Technique: Left: CT. Right: PSMA PET, same axial level, [18F]PSMA-1007 tracer. slice 56 of 389. PET matrix 200×200, 4.1 mm in-plane voxel size.
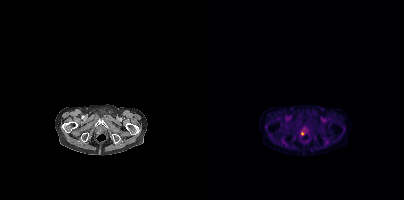
Findings: Coordinates are pixels of the whole 404×200 image, on the PET (right) panel. Small PSMA-avid focus (2 to 4 PET voxels across) near (center x, center y): (302, 133).